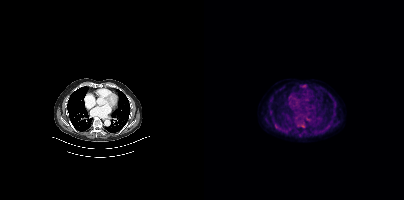
Coordinates are pixels of the whole 404×200 image, on the PET (right) panel. PSMA-avid tumor lesion bounding box (x0, y0)-(x1, y1): (300, 123)-(305, 127).